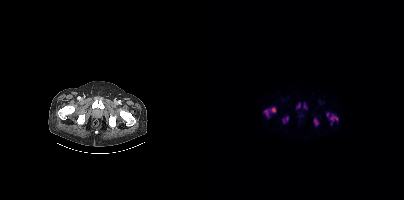
Technique: Left: CT. Right: PSMA PET, same axial level, 18F tracer. acquired on Siemens Biograph mCT Flow 20. slice 59 of 423.
Findings: Coordinates are pixels of the whole 404×200 image, on the PET (right) panel. PSMA-avid tumor lesion bounding boxes (x0, y0)-(x1, y1): (263, 107)-(275, 118) | (326, 112)-(338, 124) | (314, 118)-(318, 126) | (283, 117)-(288, 122) | (297, 102)-(300, 107) | (303, 102)-(306, 107).